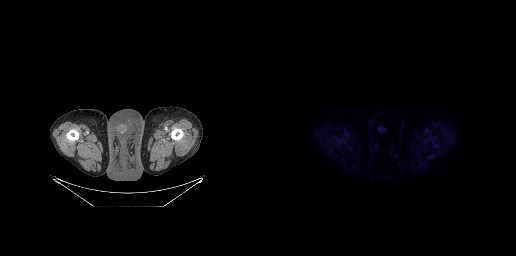
No PSMA-avid tumor lesions on this slice.